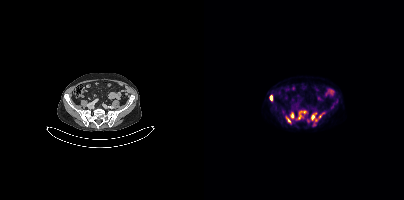
Findings: Coordinates are pixels of the whole 404×200 image, on the PET (right) panel. PSMA-avid tumor lesion bounding boxes (x0,y0,x1,y1): [298,111,306,119] [311,113,316,120] [290,112,293,118] [269,95,272,100] [286,117,290,122]. Small PSMA-avid foci (2 to 4 PET voxels across) near (center x, center y): (320, 116) (315, 120).
Technique: Paired axial CT (left) and PSMA PET (right), 18F tracer. acquired on Siemens Biograph mCT Flow 20. slice position z = -156 mm.